- Paired axial CT (left) and PSMA PET (right), [18F]PSMA-1007 tracer
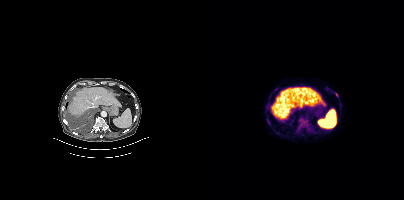
Findings: Coordinates are pixels of the whole 404×200 image, on the PET (right) panel. PSMA-avid tumor lesion bounding boxes (x0,y0,x1,y1): [299,118,308,127], [267,119,269,124]. Small PSMA-avid foci (2 to 4 PET voxels across) near (center x, center y): (275, 89), (336, 94), (328, 88), (269, 98).